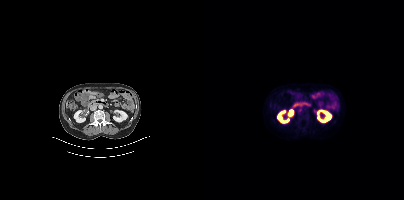
This slice has no annotated PSMA-avid lesion.